Left: CT. Right: PSMA PET, same axial level, 18F tracer. Slice position z = -751 mm. PET matrix 200×200, 4.1 mm in-plane voxel size.
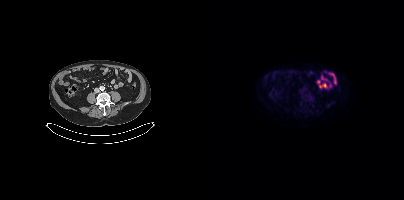
Coordinates are pixels of the whole 404×200 image, on the PET (right) panel. Small PSMA-avid focus (2 to 4 PET voxels across) near (center x, center y): (310, 97).